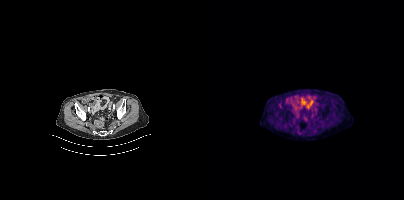
{"modality":"PSMA PET/CT","view":"axial","tracer":"18F-PSMA","image_size":[404,200],"boxes_on":"pet_panel","coord_format":"x0,y0,x1,y1","psma_avid_lesions":false}